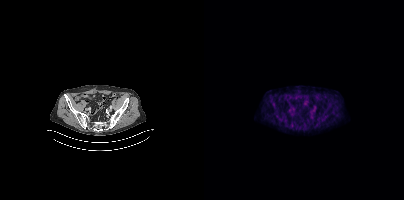
Coordinates are pixels of the whole 404×200 image, on the PET (right) panel. Small PSMA-avid focus (2 to 4 PET voxels across) near (center x, center y): (273, 104).